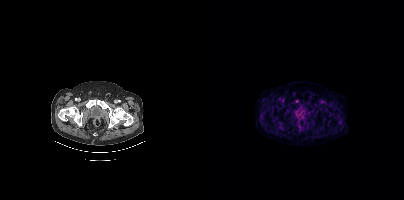
modality: PSMA PET/CT | tracer: 18F | view: axial
Coordinates are pixels of the whole 404×200 image, on the PET (right) panel. Small PSMA-avid focus (2 to 4 PET voxels across) near (center x, center y): (297, 101).